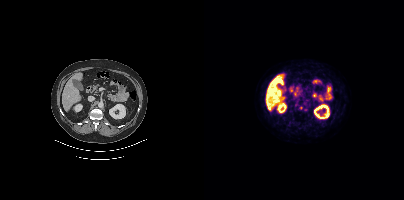
Findings: Coordinates are pixels of the whole 404×200 image, on the PET (right) panel. (showing 2 of 3 foci) PSMA-avid tumor lesion bounding box (x1, y1, x2, y2): x1=295 y1=101 x2=298 y2=106. Small PSMA-avid focus (2 to 4 PET voxels across) near (center x, center y): (306, 109).
- Paired axial CT (left) and PSMA PET (right), 18F tracer
- acquired on Siemens Biograph mCT Flow 20
- slice 219 of 435
- PET matrix 200×200, 4.1 mm in-plane voxel size